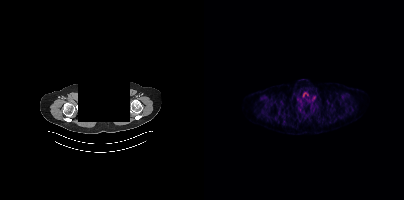
modality: PSMA PET/CT | tracer: 18F-PSMA | view: axial | redaction: rectangular block over head set to black
No PSMA-avid tumor lesions on this slice.